Two-panel axial: CT | PSMA PET, 18F-PSMA tracer. Acquired on Siemens Biograph mCT Flow 20. Slice 273 of 397.
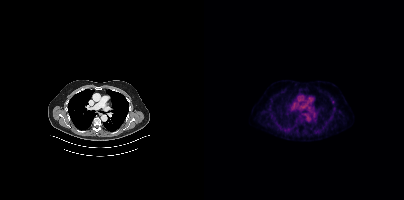
Coordinates are pixels of the whole 404×200 image, on the PET (right) panel. Small PSMA-avid focus (2 to 4 PET voxels across) near (center x, center y): (332, 102).